Left: CT. Right: PSMA PET, same axial level, 18F-PSMA tracer. Slice position z = -1336 mm. PET matrix 200×200, 4.1 mm in-plane voxel size.
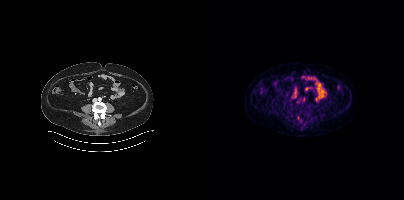
No tumor lesions annotated on this slice.